Technique: Two-panel axial: CT | PSMA PET, 18F-PSMA tracer. acquired on Siemens Biograph mCT Flow 20.
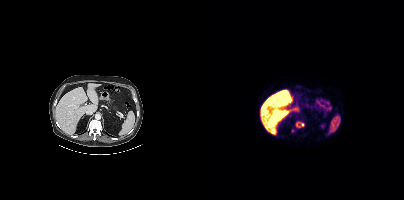
Findings: Coordinates are pixels of the whole 404×200 image, on the PET (right) panel. PSMA-avid tumor lesion bounding box (x1, y1, x2, y2): x1=295 y1=121 x2=304 y2=127. Small PSMA-avid focus (2 to 4 PET voxels across) near (center x, center y): (293, 130).